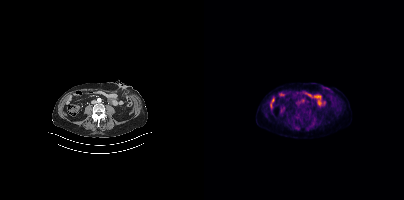
- Paired axial CT (left) and PSMA PET (right), 18F tracer
Findings: No tumor lesions annotated on this slice.